modality: PSMA PET/CT | tracer: 18F | view: axial | PET matrix: 200×200
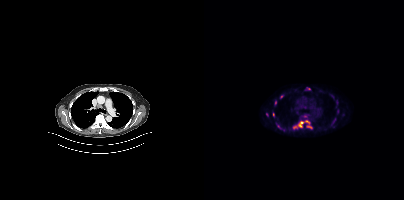
Coordinates are pixels of the whole 404×200 image, on the PET (right) panel. (showing 7 of 8 foci) PSMA-avid tumor lesion bounding box (x1, y1, x2, y2): x1=293 y1=120 x2=312 y2=128. Small PSMA-avid foci (2 to 4 PET voxels across) near (center x, center y): (337, 111) | (275, 102) | (281, 96) | (273, 114) | (266, 114) | (278, 126).